Left: CT. Right: PSMA PET, same axial level, 18F-PSMA tracer. Acquired on GE Discovery 690. Slice 112 of 263.
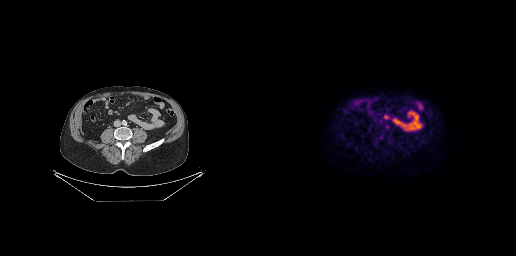
Coordinates are pixels of the whole 516×256 image, on the PET (right) panel. Small PSMA-avid focus (2 to 4 PET voxels across) near (center x, center y): (387, 127).